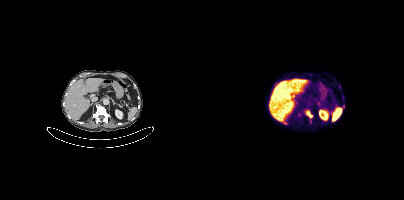
Coordinates are pixels of the whole 404×200 image, on the PET (right) panel. PSMA-avid tumor lesion bounding box (x0,y0,x1,y1): [306,111,312,117].
modality: PSMA PET/CT | tracer: 18F-PSMA | view: axial